- Left: CT. Right: PSMA PET, same axial level, 18F-PSMA tracer
- acquired on Siemens Biograph mCT Flow 20
- slice 35 of 385
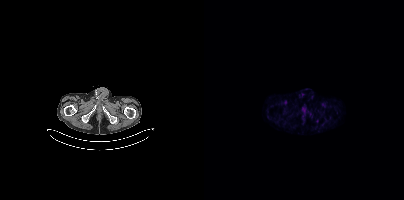
Findings: Coordinates are pixels of the whole 404×200 image, on the PET (right) panel. Small PSMA-avid focus (2 to 4 PET voxels across) near (center x, center y): (317, 121).